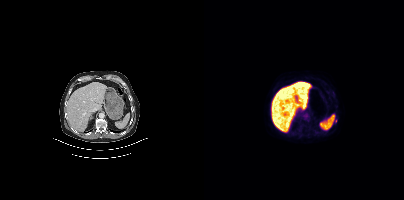
{"modality":"PSMA PET/CT","view":"axial","tracer":"[18F]PSMA-1007","image_size":[404,200],"boxes_on":"pet_panel","coord_format":"x0,y0,x1,y1","lesion_bboxes":[],"small_foci_centers":[[335,121]]}